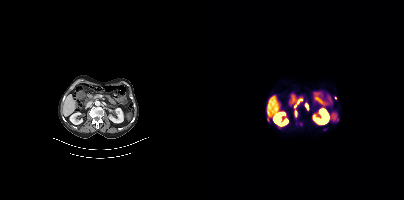
Two-panel axial: CT | PSMA PET, 68Ga-PSMA tracer. Acquired on Siemens Biograph mCT Flow 20. Slice position z = -1294 mm. PET matrix 200×200, 4.1 mm in-plane voxel size.
Coordinates are pixels of the whole 404×200 image, on the PET (right) panel. PSMA-avid tumor lesion bounding boxes:
| # | x0 | y0 | x1 | y1 |
|---|---|---|---|---|
| 1 | 295 | 99 | 302 | 107 |
| 2 | 305 | 103 | 308 | 109 |
| 3 | 295 | 110 | 297 | 117 |
Small PSMA-avid foci (2 to 4 PET voxels across) near (center x, center y): (300, 123); (268, 119); (337, 118); (324, 129); (335, 97).